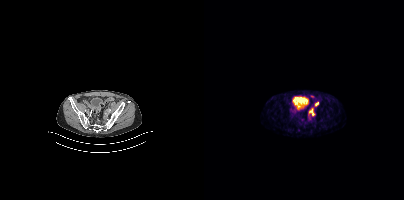
Findings: Coordinates are pixels of the whole 404×200 image, on the PET (right) panel. PSMA-avid tumor lesion bounding box (x1, y1, x2, y2): x1=309 y1=108 x2=314 y2=115. Small PSMA-avid foci (2 to 4 PET voxels across) near (center x, center y): (316, 103); (297, 107).
- Left: CT. Right: PSMA PET, same axial level, [68Ga]Ga-PSMA-11 tracer
- slice position z = -1362 mm
- PET matrix 200×200, 4.1 mm in-plane voxel size